- Two-panel axial: CT | PSMA PET, [18F]PSMA-1007 tracer
- acquired on Siemens Biograph mCT Flow 20
- slice position z = -699 mm
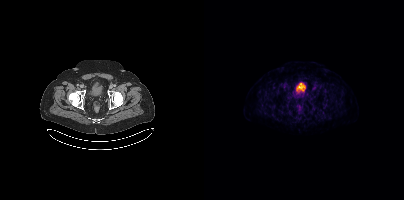
Findings: Coordinates are pixels of the whole 404×200 image, on the PET (right) panel. Small PSMA-avid focus (2 to 4 PET voxels across) near (center x, center y): (288, 86).